redaction: privacy mask over head | modality: PSMA PET/CT | tracer: 18F | view: axial | PET matrix: 200×200
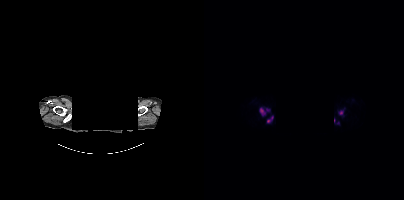
Coordinates are pixels of the whole 404×200 image, on the PET (right) panel. PSMA-avid tumor lesion bounding boxes (x1, y1, x2, y2): x1=259 y1=107 x2=270 y2=116 | x1=267 y1=115 x2=273 y2=123 | x1=339 y1=110 x2=343 y2=114 | x1=334 y1=118 x2=335 y2=122. Small PSMA-avid focus (2 to 4 PET voxels across) near (center x, center y): (338, 122).